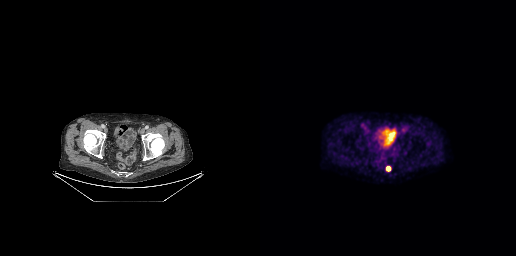
Findings: Coordinates are pixels of the whole 516×256 image, on the PET (right) panel. PSMA-avid tumor lesion bounding box (x0,y0,x1,y1): [386,166,391,170].
Technique: Paired axial CT (left) and PSMA PET (right), 18F tracer. PET matrix 256×256, 2.7 mm in-plane voxel size.